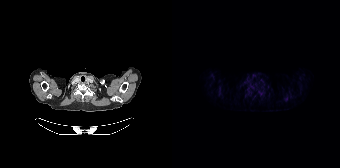
{"modality":"PSMA PET/CT","view":"axial","tracer":"18F-PSMA","image_size":[340,168],"boxes_on":"pet_panel","coord_format":"x0,y0,x1,y1","psma_avid_lesions":false}